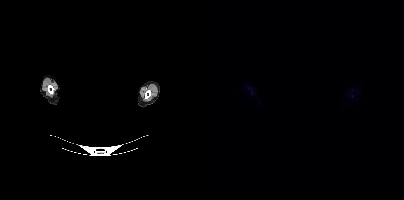
A rectangle over the head was blacked out to remove identifiable facial features. Two-panel axial: CT | PSMA PET, 18F-PSMA tracer. Acquired on Siemens Biograph mCT Flow 20. PET matrix 200×200, 4.1 mm in-plane voxel size. No PSMA-avid tumor lesions on this slice.